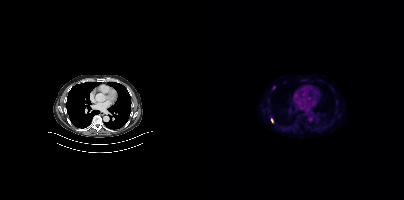
{"modality":"PSMA PET/CT","view":"axial","tracer":"[18F]PSMA-1007","image_size":[404,200],"boxes_on":"pet_panel","coord_format":"x0,y0,x1,y1","lesion_bboxes":[],"small_foci_centers":[[272,120],[273,87]]}